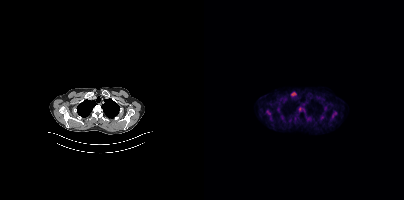
- Left: CT. Right: PSMA PET, same axial level, [18F]PSMA-1007 tracer
- acquired on Siemens Biograph mCT Flow 20
- slice position z = -240 mm
- PET matrix 200×200, 4.1 mm in-plane voxel size
Findings: Coordinates are pixels of the whole 404×200 image, on the PET (right) panel. (showing 4 of 5 foci) PSMA-avid tumor lesion bounding boxes (x1, y1, x2, y2): x1=331 y1=111 x2=337 y2=119; x1=266 y1=110 x2=270 y2=114; x1=320 y1=115 x2=323 y2=119; x1=324 y1=106 x2=326 y2=110.